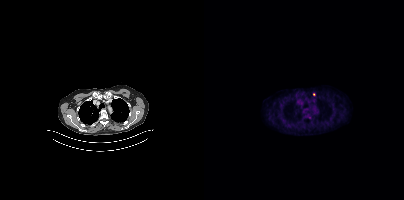
Coordinates are pixels of the whole 404×200 image, on the PET (right) panel. Small PSMA-avid focus (2 to 4 PET voxels across) near (center x, center y): (313, 94). Paired axial CT (left) and PSMA PET (right), 18F-PSMA tracer. Slice position z = -423 mm. PET matrix 200×200, 4.1 mm in-plane voxel size.